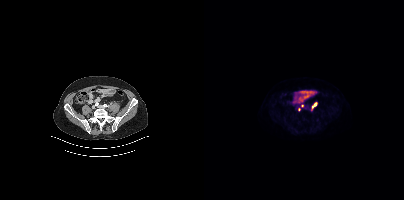
{"modality":"PSMA PET/CT","view":"axial","tracer":"[18F]PSMA-1007","image_size":[404,200],"boxes_on":"pet_panel","coord_format":"x0,y0,x1,y1","partial":true,"lesion_bboxes":[[312,102,317,109]],"small_foci_centers":[[302,105]]}